Paired axial CT (left) and PSMA PET (right), 68Ga-PSMA tracer. Acquired on Siemens Biograph mCT Flow 20. Slice 90 of 393. PET matrix 200×200, 4.1 mm in-plane voxel size.
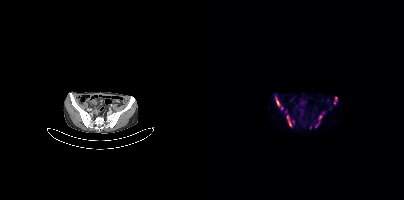
Coordinates are pixels of the whole 404×200 image, on the PET (right) panel. (showing 5 of 7 foci) PSMA-avid tumor lesion bounding boxes (x0,y0,x1,y1): [276,97,280,106] [287,116,290,125] [334,97,337,103] [319,115,322,119]. Small PSMA-avid focus (2 to 4 PET voxels across) near (center x, center y): (285, 111).